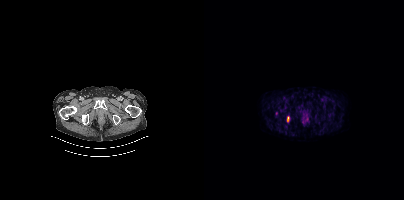
Findings: Coordinates are pixels of the whole 404×200 image, on the PET (right) panel. (showing 1 of 2 foci) PSMA-avid tumor lesion bounding box (x0,y0,x1,y1): [287,116,289,122].
Technique: Paired axial CT (left) and PSMA PET (right), [18F]PSMA-1007 tracer. PET matrix 200×200, 4.1 mm in-plane voxel size.